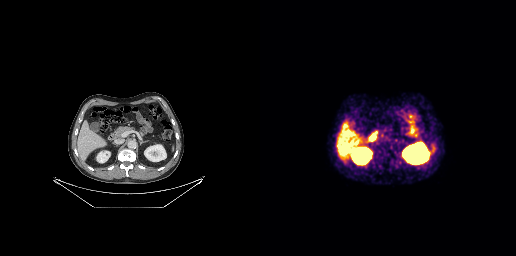
Left: CT. Right: PSMA PET, same axial level, 68Ga-PSMA tracer. Slice 116 of 227. PET matrix 256×256, 2.7 mm in-plane voxel size. No PSMA-avid tumor lesions on this slice.